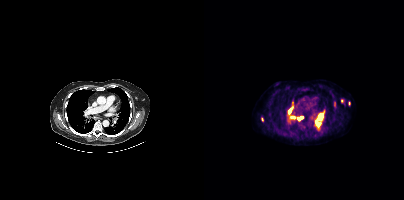
Coordinates are pixels of the whole 404×200 image, on the PET (right) panel. PSMA-avid tumor lesion bounding boxes (partial; 1 more focus not listed):
| # | x0 | y0 | x1 | y1 |
|---|---|---|---|---|
| 1 | 317 | 110 | 324 | 120 |
| 2 | 289 | 101 | 293 | 112 |
| 3 | 287 | 114 | 295 | 118 |
| 4 | 315 | 122 | 321 | 127 |
| 5 | 298 | 117 | 303 | 120 |
Small PSMA-avid foci (2 to 4 PET voxels across) near (center x, center y): (342, 101); (349, 103); (262, 119); (334, 106).
Two-panel axial: CT | PSMA PET, [18F]PSMA-1007 tracer. Acquired on Siemens Biograph mCT Flow 20. Slice 319 of 448. PET matrix 200×200, 4.1 mm in-plane voxel size.